- Left: CT. Right: PSMA PET, same axial level, [68Ga]Ga-PSMA-11 tracer
- acquired on GE Discovery 690
- slice 69 of 263
- PET matrix 256×256, 2.7 mm in-plane voxel size
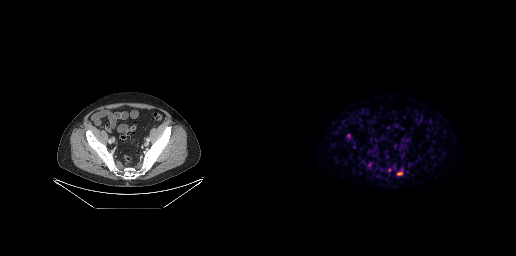
Findings: Only PSMA-avid lesion pieces thinner than 2 PET voxels on this slice (not listed).